Left: CT. Right: PSMA PET, same axial level, 68Ga tracer. Acquired on Siemens Biograph 64-4R TruePoint. Slice position z = -205 mm. PET matrix 168×168, 4.1 mm in-plane voxel size.
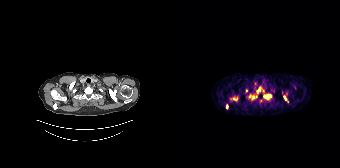
Coordinates are pixels of the whole 340×168 image, on the PET (right) panel. PSMA-avid tumor lesion bounding boxes (partial; 3 more foci not listed):
| # | x0 | y0 | x1 | y1 |
|---|---|---|---|---|
| 1 | 263 | 94 | 271 | 99 |
| 2 | 257 | 87 | 260 | 93 |
| 3 | 283 | 96 | 288 | 102 |
| 4 | 233 | 98 | 237 | 100 |
| 5 | 226 | 104 | 228 | 108 |
Small PSMA-avid foci (2 to 4 PET voxels across) near (center x, center y): (253, 97); (249, 96); (246, 90).